Privacy masking over the head, with the pixels inside a rectangle set to black. Two-panel axial: CT | PSMA PET, 18F tracer. Acquired on GE Discovery 690. Slice 299 of 299.
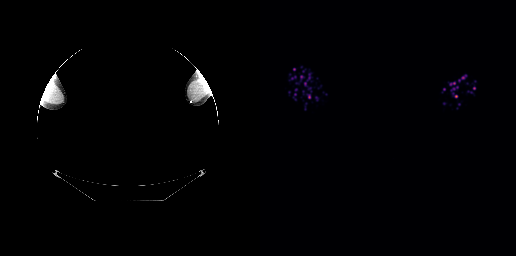
No PSMA-avid tumor lesions on this slice.